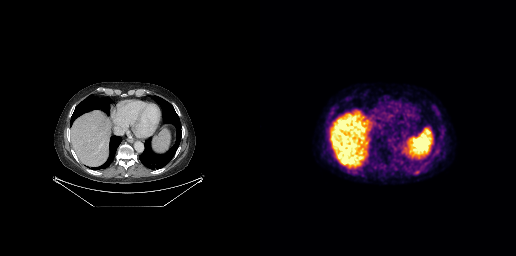
- Two-panel axial: CT | PSMA PET, 18F tracer
- slice position z = -516 mm
Findings: This slice has no annotated PSMA-avid lesion.